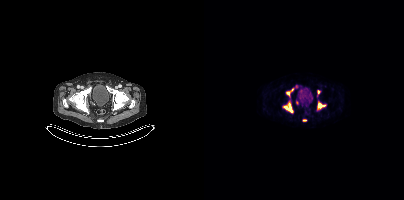
Findings: Coordinates are pixels of the whole 404×200 image, on the PET (right) panel. (showing 5 of 6 foci) PSMA-avid tumor lesion bounding boxes (x0, y0)-(x1, y1): (283, 102)-(292, 112) | (318, 102)-(325, 108) | (287, 88)-(293, 95) | (318, 90)-(319, 95). Small PSMA-avid focus (2 to 4 PET voxels across) near (center x, center y): (297, 102).
- Paired axial CT (left) and PSMA PET (right), [18F]PSMA-1007 tracer
- slice 514 of 963
- PET matrix 200×200, 4.1 mm in-plane voxel size